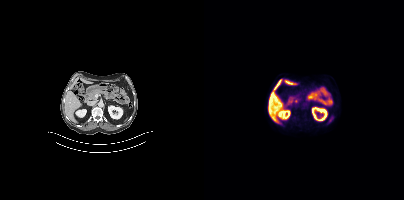
Left: CT. Right: PSMA PET, same axial level, 18F tracer. Acquired on Siemens Biograph mCT Flow 20. Slice position z = -1316 mm. Negative for PSMA-avid disease on this slice.